Left: CT. Right: PSMA PET, same axial level, 68Ga-PSMA tracer.
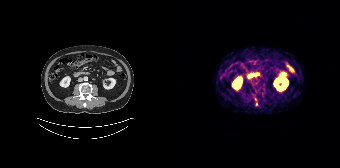
Only PSMA-avid lesion pieces thinner than 2 PET voxels on this slice (not listed).